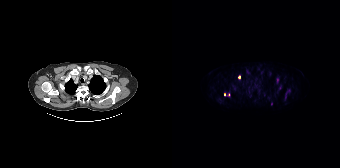
Findings: Coordinates are pixels of the whole 340×168 image, on the PET (right) panel. (showing 4 of 5 foci) Small PSMA-avid foci (2 to 4 PET voxels across) near (center x, center y): (288, 90); (239, 77); (224, 94); (271, 103).
- Paired axial CT (left) and PSMA PET (right), 18F tracer
- PET matrix 168×168, 4.1 mm in-plane voxel size